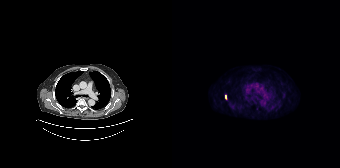
modality: PSMA PET/CT | tracer: 18F-PSMA | view: axial
Coordinates are pixels of the whole 340×168 image, on the PET (right) panel. PSMA-avid tumor lesion bounding box (x1, y1, x2, y2): x1=225 y1=95 x2=226 y2=99.